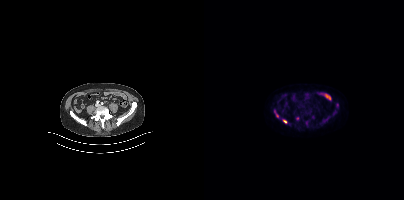
Findings: Coordinates are pixels of the whole 404×200 image, on the PET (right) panel. (showing 4 of 5 foci) PSMA-avid tumor lesion bounding box (x0,y0,x1,y1): [283,120,287,123]. Small PSMA-avid foci (2 to 4 PET voxels across) near (center x, center y): (277, 115); (297, 118); (326, 119).
- Two-panel axial: CT | PSMA PET, 18F tracer
- slice 140 of 413